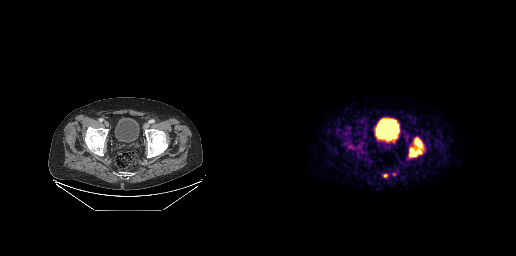
Two-panel axial: CT | PSMA PET, 68Ga-PSMA tracer. Acquired on GE Discovery 690. PET matrix 256×256, 2.7 mm in-plane voxel size. Coordinates are pixels of the whole 516×256 image, on the PET (right) panel. PSMA-avid tumor lesion bounding boxes (x0, y0)-(x1, y1): (409, 137)-(423, 157); (383, 174)-(387, 177).